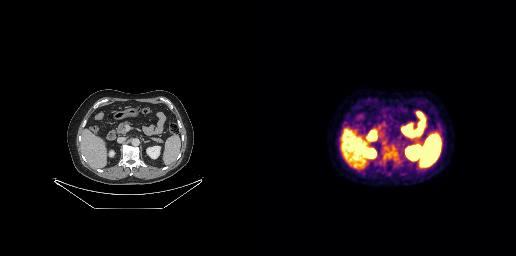
No PSMA-avid tumor lesions on this slice.